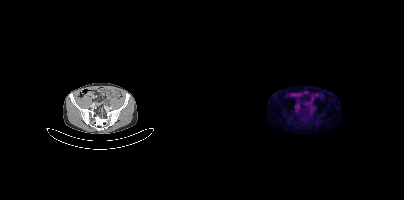
Findings: Coordinates are pixels of the whole 404×200 image, on the PET (right) panel. PSMA-avid tumor lesion bounding boxes (x1, y1, x2, y2): x1=294 y1=106 x2=298 y2=110; x1=310 y1=106 x2=314 y2=110.
- Two-panel axial: CT | PSMA PET, 18F-PSMA tracer
- acquired on Siemens Biograph mCT Flow 20